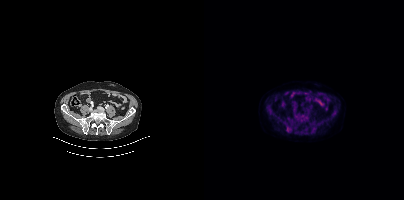
Left: CT. Right: PSMA PET, same axial level, 18F tracer. Acquired on Siemens Biograph mCT Flow 20. PET matrix 200×200, 4.1 mm in-plane voxel size. Coordinates are pixels of the whole 404×200 image, on the PET (right) panel. Small PSMA-avid focus (2 to 4 PET voxels across) near (center x, center y): (288, 128).